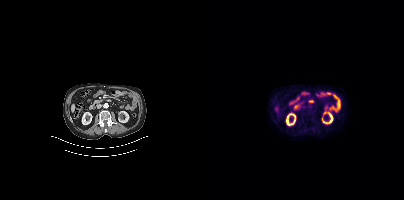
Negative for PSMA-avid disease on this slice.